- Paired axial CT (left) and PSMA PET (right), [68Ga]Ga-PSMA-11 tracer
- acquired on Siemens Biograph 64-4R TruePoint
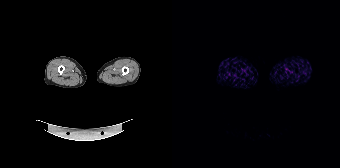
Findings: No PSMA-avid tumor lesions on this slice.